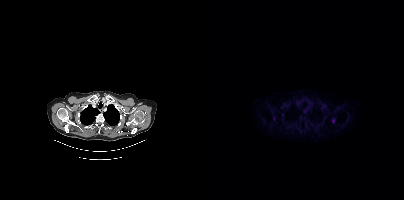
Coordinates are pixels of the whole 404×200 image, on the PET (right) panel. Small PSMA-avid focus (2 to 4 PET voxels across) near (center x, center y): (333, 120). Paired axial CT (left) and PSMA PET (right), 18F-PSMA tracer. Acquired on Siemens Biograph mCT Flow 20.